modality: PSMA PET/CT | tracer: 18F-PSMA | view: axial | PET matrix: 256×256
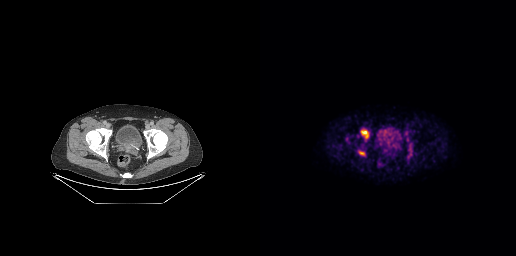
Coordinates are pixels of the whole 516×256 image, on the PET (right) panel. PSMA-avid tumor lesion bounding boxes (x0,y0,x1,y1): [361,130,368,138]; [359,152,364,154].